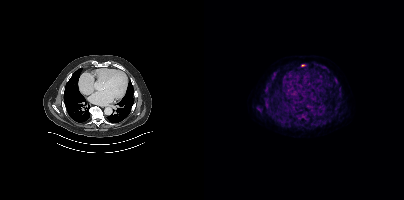
{"modality":"PSMA PET/CT","view":"axial","tracer":"[18F]PSMA-1007","image_size":[404,200],"boxes_on":"pet_panel","coord_format":"x0,y0,x1,y1","partial":true,"lesion_bboxes":[[264,103,270,108],[271,72,276,78],[299,111,307,116],[265,87,269,91],[322,66,326,70],[301,64,305,66]],"small_foci_centers":[[336,82],[267,83],[265,98],[300,109],[278,121]]}